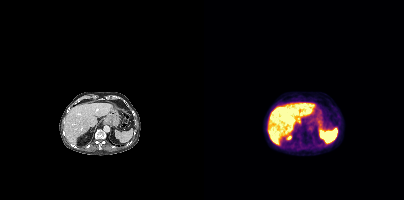
Two-panel axial: CT | PSMA PET, 18F-PSMA tracer. PET matrix 200×200, 4.1 mm in-plane voxel size. Negative for PSMA-avid disease on this slice.